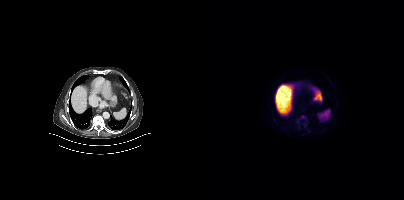
This slice has no annotated PSMA-avid lesion.